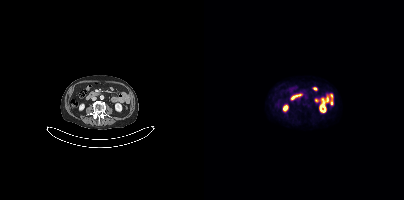
This slice has no annotated PSMA-avid lesion.